Technique: Paired axial CT (left) and PSMA PET (right), 18F tracer. acquired on GE Discovery 690.
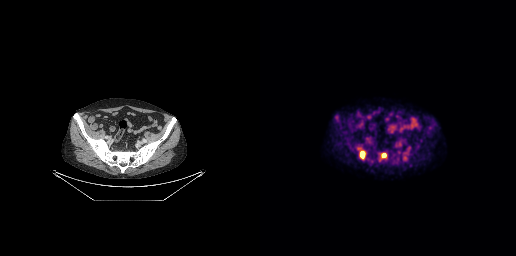
Findings: Coordinates are pixels of the whole 516×256 image, on the PET (right) panel. PSMA-avid tumor lesion bounding boxes (x1, y1, x2, y2): x1=359 y1=150 x2=365 y2=159 | x1=380 y1=153 x2=386 y2=160.